- Left: CT. Right: PSMA PET, same axial level, [18F]PSMA-1007 tracer
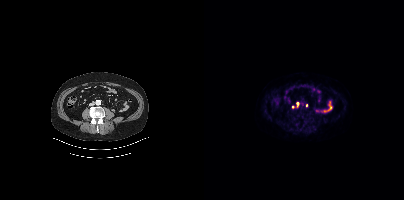
Findings: Coordinates are pixels of the whole 404×200 image, on the PET (right) panel. (showing 2 of 3 foci) Small PSMA-avid foci (2 to 4 PET voxels across) near (center x, center y): (297, 104); (292, 106).